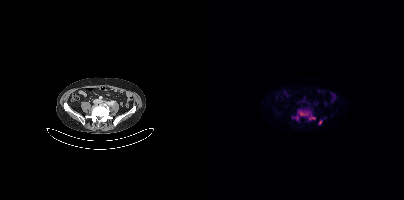
{"modality":"PSMA PET/CT","view":"axial","tracer":"[18F]PSMA-1007","image_size":[404,200],"boxes_on":"pet_panel","coord_format":"x0,y0,x1,y1","lesion_bboxes":[[295,110,315,120],[318,120,322,124]],"small_foci_centers":[[292,117]]}